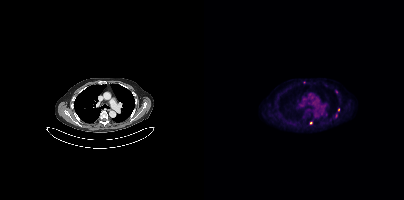
Findings: Coordinates are pixels of the whole 404×200 image, on the PET (right) panel. (showing 2 of 3 foci) Small PSMA-avid foci (2 to 4 PET voxels across) near (center x, center y): (311, 123) (304, 82).
Technique: Left: CT. Right: PSMA PET, same axial level, [18F]PSMA-1007 tracer. acquired on Siemens Biograph mCT Flow 20. PET matrix 200×200, 4.1 mm in-plane voxel size.